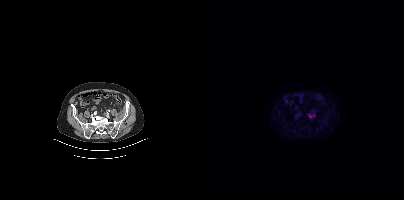
Paired axial CT (left) and PSMA PET (right), 18F tracer. Acquired on Siemens Biograph mCT Flow 20. Slice 110 of 383. Coordinates are pixels of the whole 404×200 image, on the PET (right) panel. Small PSMA-avid foci (2 to 4 PET voxels across) near (center x, center y): (310, 116) / (297, 115).